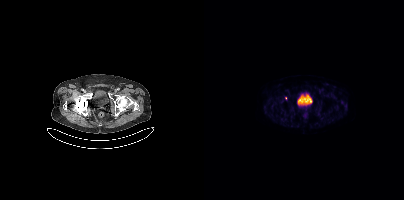
Findings: Only PSMA-avid lesion pieces thinner than 2 PET voxels on this slice (not listed).
Technique: Two-panel axial: CT | PSMA PET, 18F-PSMA tracer. acquired on Siemens Biograph mCT Flow 20. slice position z = -925 mm. PET matrix 200×200, 4.1 mm in-plane voxel size.